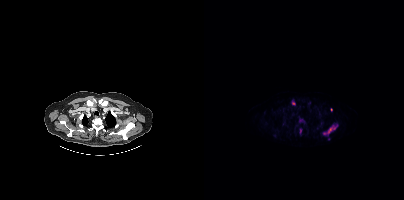
Technique: Two-panel axial: CT | PSMA PET, 18F tracer. slice 431 of 508.
Findings: Coordinates are pixels of the whole 404×200 image, on the PET (right) panel. PSMA-avid tumor lesion bounding box (x0, y0)-(x1, y1): (323, 124)-(337, 134). Small PSMA-avid foci (2 to 4 PET voxels across) near (center x, center y): (293, 103); (329, 138); (300, 130); (331, 109).